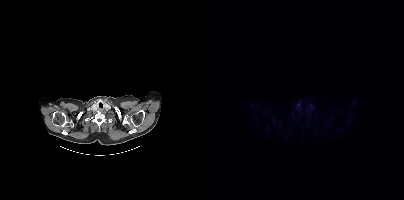
Technique: Paired axial CT (left) and PSMA PET (right), [18F]PSMA-1007 tracer. PET matrix 200×200, 4.1 mm in-plane voxel size.
Findings: No tumor lesions annotated on this slice.